Left: CT. Right: PSMA PET, same axial level, [68Ga]Ga-PSMA-11 tracer. Acquired on Siemens Biograph mCT Flow 20.
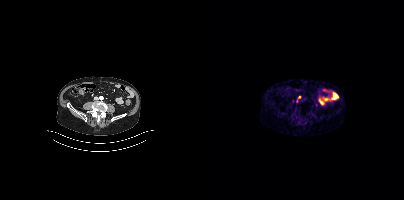
Coordinates are pixels of the whole 404×200 image, on the PET (right) panel. (showing 1 of 2 foci) Small PSMA-avid focus (2 to 4 PET voxels across) near (center x, center y): (299, 97).